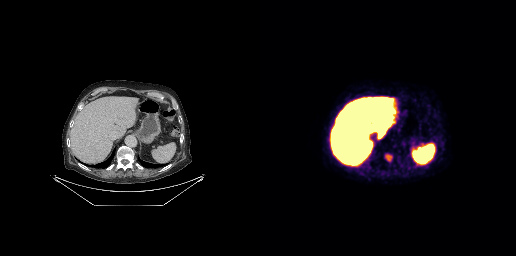
- Paired axial CT (left) and PSMA PET (right), 18F tracer
- acquired on GE Discovery 690
Findings: Coordinates are pixels of the whole 516×256 image, on the PET (right) panel. PSMA-avid tumor lesion bounding box (x1, y1, x2, y2): x1=385 y1=154 x2=392 y2=161.